Technique: Two-panel axial: CT | PSMA PET, [68Ga]Ga-PSMA-11 tracer. PET matrix 200×200, 4.1 mm in-plane voxel size.
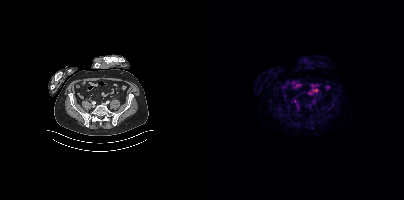
Findings: Negative for PSMA-avid disease on this slice.